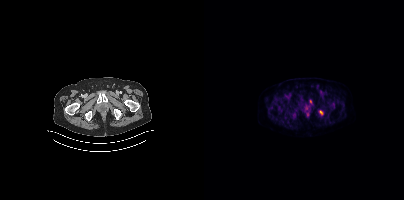
Coordinates are pixels of the whole 404×200 image, on the PET (right) panel. PSMA-avid tumor lesion bounding box (x0,y0,x1,y1): [309,99,312,104]. Small PSMA-avid foci (2 to 4 PET voxels across) near (center x, center y): (321, 112) (333, 104).